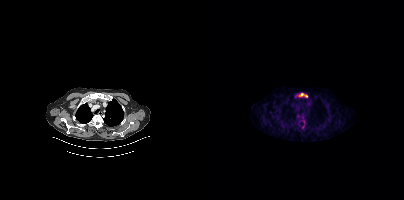
Coordinates are pixels of the whole 404×200 image, on the PET (right) panel. (showing 2 of 3 foci) PSMA-avid tumor lesion bounding box (x1, y1, x2, y2): x1=298 y1=93 x2=307 y2=97. Small PSMA-avid focus (2 to 4 PET voxels across) near (center x, center y): (303, 121).